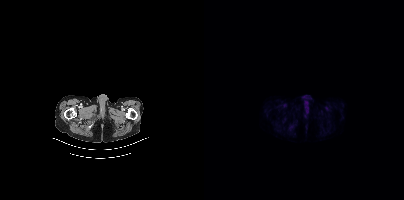
Findings: This slice has no annotated PSMA-avid lesion.
- Paired axial CT (left) and PSMA PET (right), [68Ga]Ga-PSMA-11 tracer
- acquired on Siemens Biograph mCT Flow 20
- slice 27 of 409